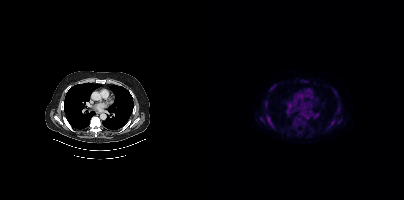
Coordinates are pixels of the whole 404×200 image, on the PET (right) panel. (showing 10 of 11 foci) PSMA-avid tumor lesion bounding boxes (x1, y1, x2, y2): x1=266 y1=115 x2=272 y2=125; x1=296 y1=119 x2=301 y2=125; x1=270 y1=84 x2=276 y2=89; x1=264 y1=102 x2=268 y2=106; x1=330 y1=119 x2=335 y2=124; x1=292 y1=124 x2=296 y2=128. Small PSMA-avid foci (2 to 4 PET voxels across) near (center x, center y): (339, 106); (304, 80); (333, 89); (326, 129). Two-panel axial: CT | PSMA PET, 18F-PSMA tracer. Acquired on Siemens Biograph mCT Flow 20.